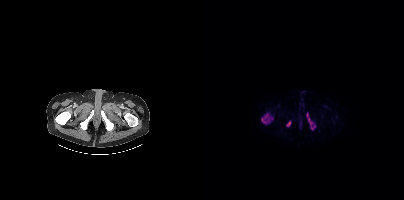
- Left: CT. Right: PSMA PET, same axial level, [18F]PSMA-1007 tracer
- slice position z = -1050 mm
Findings: Coordinates are pixels of the whole 404×200 image, on the PET (right) panel. PSMA-avid tumor lesion bounding boxes (x0,y0,x1,y1): [261,114,269,124], [307,113,312,125], [286,121,290,126], [311,125,315,129].